Paired axial CT (left) and PSMA PET (right), [18F]PSMA-1007 tracer. Slice 216 of 299.
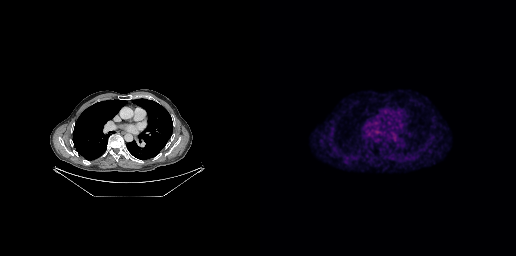
Coordinates are pixels of the whole 516×256 image, on the PET (right) panel. Small PSMA-avid focus (2 to 4 PET voxels across) near (center x, center y): (393, 136).